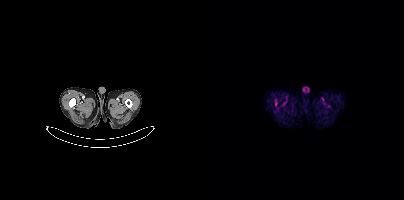
Coordinates are pixels of the whole 404×200 image, on the PET (right) panel. PSMA-avid tumor lesion bounding box (x1, y1, x2, y2): x1=275 y1=102 x2=277 y2=106.